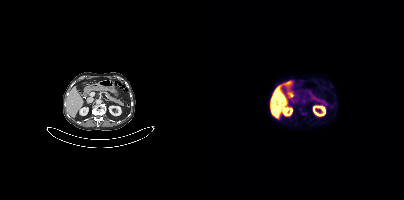
{"modality":"PSMA PET/CT","view":"axial","tracer":"18F-PSMA","image_size":[404,200],"boxes_on":"pet_panel","coord_format":"x0,y0,x1,y1","partial":true,"lesion_bboxes":[]}